modality: PSMA PET/CT | tracer: 18F-PSMA | view: axial
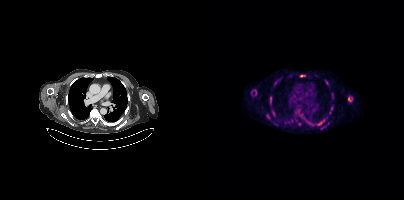
Coordinates are pixels of the whole 404×200 image, on the PET (right) panel. (showing 7 of 10 foci) PSMA-avid tumor lesion bounding boxes (x0,y0,x1,y1): [270,96,271,101] [322,119,325,123] [300,75,305,76]. Small PSMA-avid foci (2 to 4 PET voxels across) near (center x, center y): (267, 115) (273, 112) (348, 99) (270, 104).